De-identified by setting a box covering the face to black before release. Paired axial CT (left) and PSMA PET (right), [68Ga]Ga-PSMA-11 tracer. PET matrix 256×256, 2.7 mm in-plane voxel size.
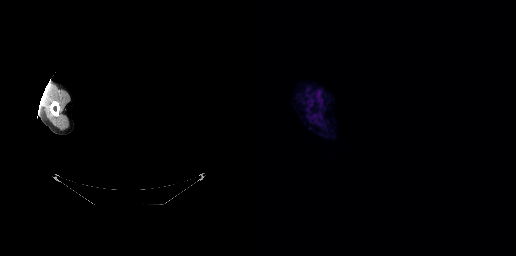
Negative for PSMA-avid disease on this slice.